modality: PSMA PET/CT | tracer: [18F]PSMA-1007 | view: axial | PET matrix: 200×200
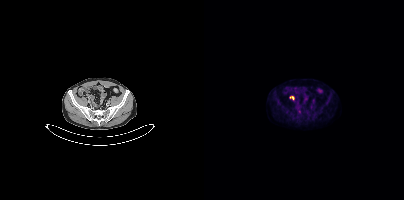
Coordinates are pixels of the whole 404×200 image, on the PET (right) panel. Small PSMA-avid focus (2 to 4 PET voxels across) near (center x, center y): (291, 97).